Two-panel axial: CT | PSMA PET, [18F]PSMA-1007 tracer. Acquired on Siemens Biograph mCT Flow 20.
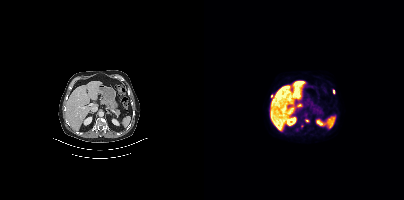
Coordinates are pixels of the whole 404×200 image, on the PET (right) panel. Small PSMA-avid foci (2 to 4 PET voxels across) near (center x, center y): (333, 91) | (307, 120) | (271, 96).